Paired axial CT (left) and PSMA PET (right), [68Ga]Ga-PSMA-11 tracer. Acquired on Siemens Biograph 64-4R TruePoint.
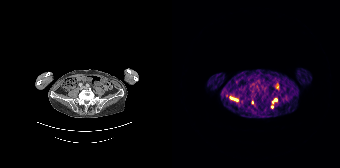
Coordinates are pixels of the whole 340×168 image, on the PET (right) panel. PSMA-avid tumor lesion bounding boxes (x1, y1, x2, y2): x1=230 y1=97 x2=238 y2=101 | x1=273 y1=99 x2=277 y2=102. Small PSMA-avid foci (2 to 4 PET voxels across) near (center x, center y): (252, 102) | (226, 95) | (271, 106).